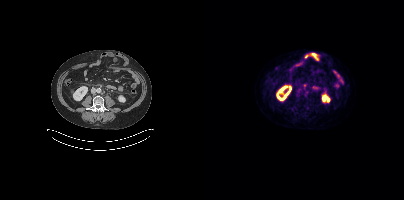
{"modality":"PSMA PET/CT","view":"axial","tracer":"18F","image_size":[404,200],"boxes_on":"pet_panel","coord_format":"x0,y0,x1,y1","lesion_bboxes":[[304,91,308,96]]}